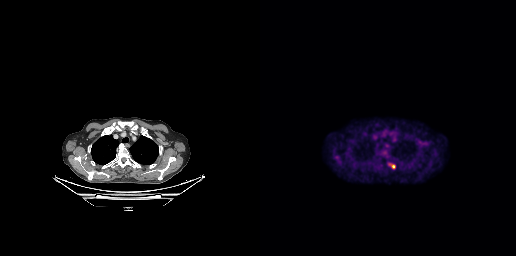
Paired axial CT (left) and PSMA PET (right), 18F tracer. Coordinates are pixels of the whole 516×256 image, on the PET (right) panel. Small PSMA-avid focus (2 to 4 PET voxels across) near (center x, center y): (393, 166).